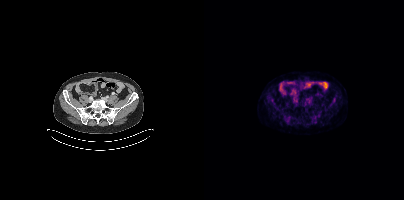
This slice has no annotated PSMA-avid lesion.
modality: PSMA PET/CT | tracer: [18F]PSMA-1007 | view: axial